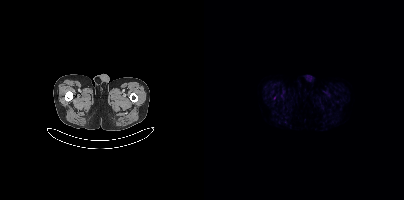
Findings: Negative for PSMA-avid disease on this slice.
Technique: Left: CT. Right: PSMA PET, same axial level, 18F tracer. PET matrix 200×200, 4.1 mm in-plane voxel size.